Technique: Left: CT. Right: PSMA PET, same axial level, [18F]PSMA-1007 tracer.
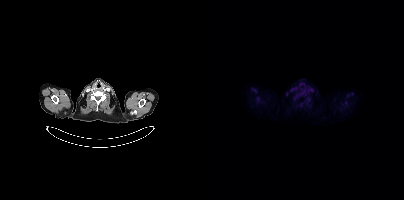
Findings: Negative for PSMA-avid disease on this slice.